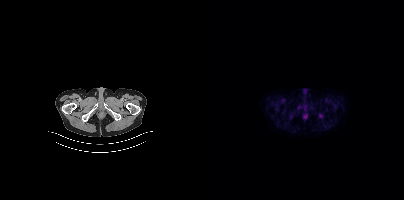
- Left: CT. Right: PSMA PET, same axial level, [18F]PSMA-1007 tracer
- acquired on Siemens Biograph mCT Flow 20
- slice 44 of 413
- PET matrix 200×200, 4.1 mm in-plane voxel size
Findings: No tumor lesions annotated on this slice.